Technique: Paired axial CT (left) and PSMA PET (right), 18F-PSMA tracer. acquired on Siemens Biograph 64-4R TruePoint. slice 19 of 165.
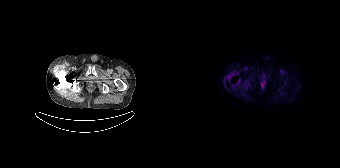
Findings: No tumor lesions annotated on this slice.